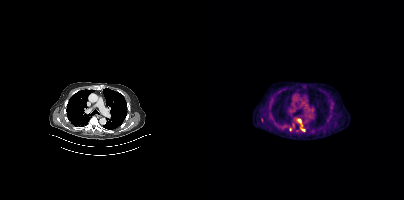
{"modality":"PSMA PET/CT","view":"axial","tracer":"18F","image_size":[404,200],"boxes_on":"pet_panel","coord_format":"x0,y0,x1,y1","partial":true,"lesion_bboxes":[],"small_foci_centers":[[299,120],[303,130]]}